- Two-panel axial: CT | PSMA PET, 18F tracer
- PET matrix 200×200, 4.1 mm in-plane voxel size
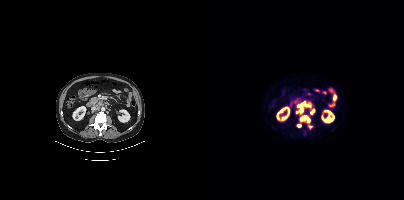
Findings: Coordinates are pixels of the whole 404×200 image, on the PET (right) panel. PSMA-avid tumor lesion bounding boxes (x0,y0,x1,y1): [296,103,310,113]; [300,115,310,122]; [310,109,314,114]; [297,124,301,127]. Small PSMA-avid focus (2 to 4 PET voxels across) near (center x, center y): (310, 126).